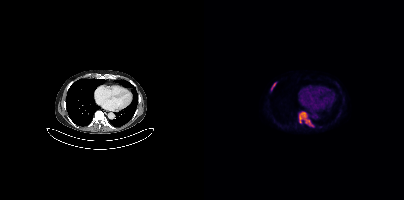
{"modality":"PSMA PET/CT","view":"axial","tracer":"18F","image_size":[404,200],"boxes_on":"pet_panel","coord_format":"x0,y0,x1,y1","lesion_bboxes":[[299,112,312,126],[271,83,275,89]]}